Left: CT. Right: PSMA PET, same axial level, [18F]PSMA-1007 tracer. Acquired on Siemens Biograph mCT Flow 20. Slice position z = -1371 mm. PET matrix 200×200, 4.1 mm in-plane voxel size.
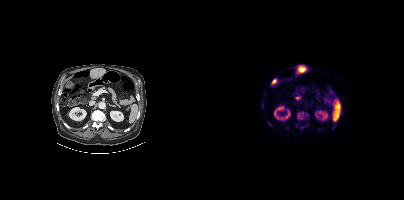
Coordinates are pixels of the whole 404×200 image, on the PET (right) panel. PSMA-avid tumor lesion bounding boxes (partial; 1 more focus not listed):
| # | x0 | y0 | x1 | y1 |
|---|---|---|---|---|
| 1 | 296 | 111 | 308 | 120 |
| 2 | 296 | 97 | 300 | 99 |
| 3 | 300 | 126 | 304 | 128 |
Small PSMA-avid focus (2 to 4 PET voxels across) near (center x, center y): (296, 126).